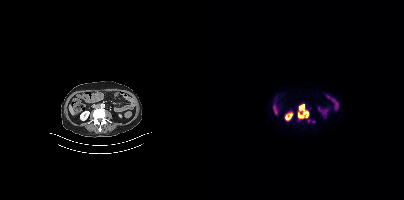
Left: CT. Right: PSMA PET, same axial level, 18F tracer. Coordinates are pixels of the whole 404×200 image, on the PET (right) panel. PSMA-avid tumor lesion bounding box (x0,y0,x1,y1): [298,105,308,118].